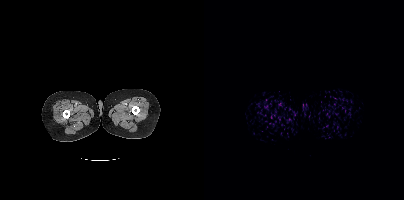
Two-panel axial: CT | PSMA PET, [68Ga]Ga-PSMA-11 tracer. Slice 3 of 444. PET matrix 200×200, 4.1 mm in-plane voxel size. This slice has no annotated PSMA-avid lesion.